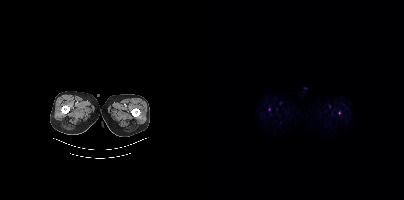
Coordinates are pixels of the whole 404×200 image, on the PET (right) panel. (showing 1 of 2 foci) Small PSMA-avid focus (2 to 4 PET voxels across) near (center x, center y): (269, 109). Paired axial CT (left) and PSMA PET (right), [18F]PSMA-1007 tracer. Acquired on Siemens Biograph mCT Flow 20. Slice 20 of 450. PET matrix 200×200, 4.1 mm in-plane voxel size.